Technique: Left: CT. Right: PSMA PET, same axial level, 68Ga-PSMA tracer. slice position z = -1005 mm.
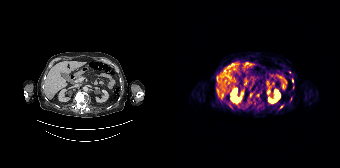
Findings: Coordinates are pixels of the whole 340×168 image, on the PET (right) panel. (showing 3 of 9 foci) Small PSMA-avid foci (2 to 4 PET voxels across) near (center x, center y): (258, 95); (292, 81); (281, 106).